Technique: Left: CT. Right: PSMA PET, same axial level, 18F tracer.
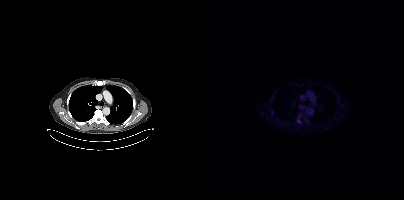
Findings: Coordinates are pixels of the whole 404×200 image, on the PET (right) panel. (showing 1 of 2 foci) Small PSMA-avid focus (2 to 4 PET voxels across) near (center x, center y): (298, 120).